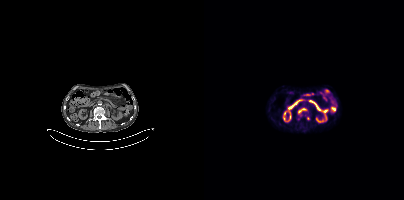
- Two-panel axial: CT | PSMA PET, [18F]PSMA-1007 tracer
- acquired on Siemens Biograph mCT Flow 20
- slice 170 of 385
Findings: Coordinates are pixels of the whole 404×200 image, on the PET (right) panel. PSMA-avid tumor lesion bounding box (x1, y1, x2, y2): x1=298 y1=108 x2=306 y2=113. Small PSMA-avid foci (2 to 4 PET voxels across) near (center x, center y): (298, 118); (307, 118).